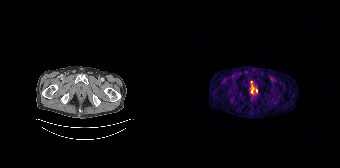
Technique: Paired axial CT (left) and PSMA PET (right), 68Ga tracer. PET matrix 168×168, 4.1 mm in-plane voxel size.
Findings: Coordinates are pixels of the whole 340×168 image, on the PET (right) panel. Small PSMA-avid foci (2 to 4 PET voxels across) near (center x, center y): (256, 90), (251, 81), (251, 91).